Technique: Two-panel axial: CT | PSMA PET, 18F tracer. acquired on Siemens Biograph mCT Flow 20. slice 389 of 401. PET matrix 200×200, 4.1 mm in-plane voxel size.
Note: Any black rectangle over the head is a privacy mask, not anatomy.
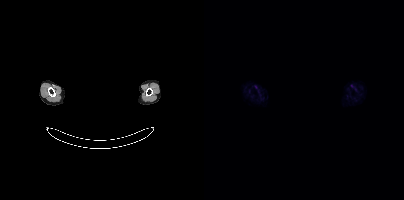
Findings: Negative for PSMA-avid disease on this slice.